Paired axial CT (left) and PSMA PET (right), 18F-PSMA tracer. Acquired on Siemens Biograph mCT Flow 20. PET matrix 200×200, 4.1 mm in-plane voxel size.
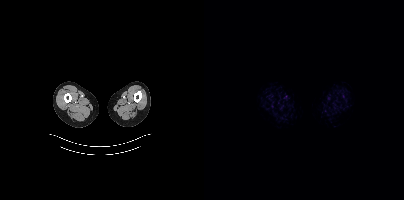
This slice has no annotated PSMA-avid lesion.